modality: PSMA PET/CT | tracer: 18F | view: axial
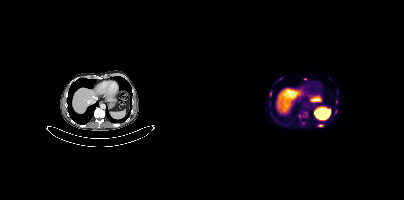
Coordinates are pixels of the whole 404×200 image, on the PET (right) panel. (showing 5 of 8 foci) PSMA-avid tumor lesion bounding box (x1, y1, x2, y2): x1=318 y1=124 x2=323 y2=126. Small PSMA-avid foci (2 to 4 PET voxels across) near (center x, center y): (270, 93); (299, 116); (336, 101); (335, 111).